modality: PSMA PET/CT | tracer: 68Ga | view: axial | PET matrix: 200×200
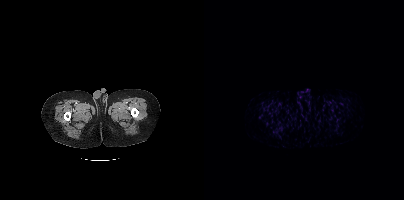
No tumor lesions annotated on this slice.